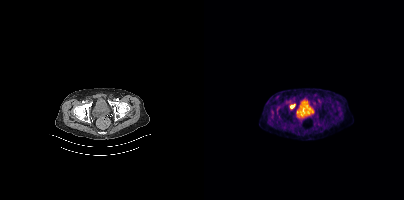
Coordinates are pixels of the whole 404×200 image, on the PET (right) panel. Small PSMA-avid focus (2 to 4 PET voxels across) near (center x, center y): (292, 106). Two-panel axial: CT | PSMA PET, 18F tracer. Acquired on Siemens Biograph mCT Flow 20.